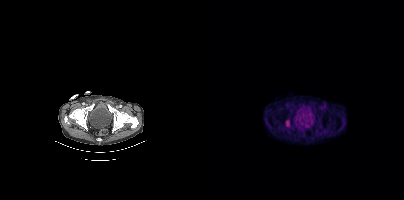
Coordinates are pixels of the whole 404×200 image, on the PET (right) panel. PSMA-avid tumor lesion bounding box (x1, y1, x2, y2): x1=285 y1=120 x2=289 y2=126.